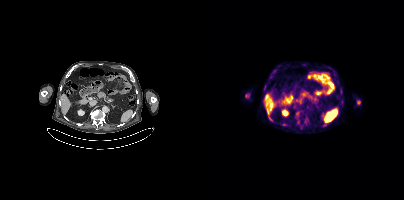
Coordinates are pixels of the whole 404×200 image, on the PET (right) panel. (showing 2 of 3 foci) PSMA-avid tumor lesion bounding boxes (x1, y1, x2, y2): x1=245 y1=94 x2=249 y2=97 | x1=281 y1=123 x2=286 y2=125.